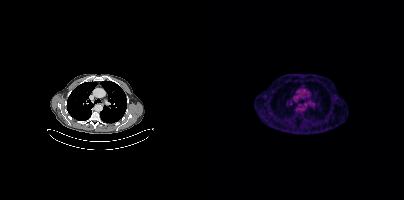
Technique: Paired axial CT (left) and PSMA PET (right), 68Ga-PSMA tracer. acquired on Siemens Biograph mCT Flow 20. slice 339 of 452. PET matrix 200×200, 4.1 mm in-plane voxel size.
Findings: Negative for PSMA-avid disease on this slice.